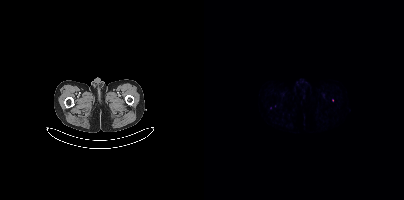
Findings: Coordinates are pixels of the whole 404×200 image, on the PET (right) panel. (showing 2 of 3 foci) Small PSMA-avid foci (2 to 4 PET voxels across) near (center x, center y): (270, 108); (332, 100).
- Left: CT. Right: PSMA PET, same axial level, 68Ga tracer